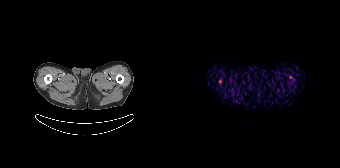
Left: CT. Right: PSMA PET, same axial level, 68Ga-PSMA tracer. Acquired on Siemens Biograph 64-4R TruePoint. Slice 5 of 165. PET matrix 168×168, 4.1 mm in-plane voxel size. Coordinates are pixels of the whole 340×168 image, on the PET (right) panel. Small PSMA-avid focus (2 to 4 PET voxels across) near (center x, center y): (220, 81).